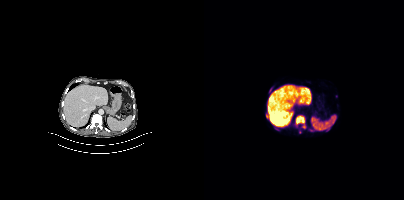
Paired axial CT (left) and PSMA PET (right), 18F-PSMA tracer. Acquired on Siemens Biograph mCT Flow 20. PET matrix 200×200, 4.1 mm in-plane voxel size.
Coordinates are pixels of the whole 404×200 image, on the PET (right) panel. PSMA-avid tumor lesion bounding boxes (partial; 2 more foci not listed):
| # | x0 | y0 | x1 | y1 |
|---|---|---|---|---|
| 1 | 296 | 115 | 304 | 124 |
| 2 | 310 | 129 | 315 | 131 |
Small PSMA-avid foci (2 to 4 PET voxels across) near (center x, center y): (267, 117); (304, 126); (277, 129).